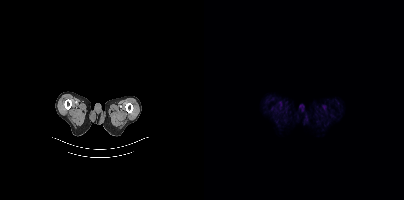
modality: PSMA PET/CT | tracer: [18F]PSMA-1007 | view: axial
No tumor lesions annotated on this slice.